Left: CT. Right: PSMA PET, same axial level, 18F-PSMA tracer.
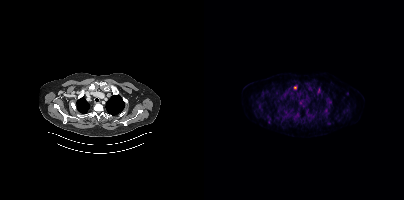
Coordinates are pixels of the whole 404×200 image, on the PET (right) panel. PSMA-avid tumor lesion bounding boxes:
| # | x0 | y0 | x1 | y1 |
|---|---|---|---|---|
| 1 | 325 | 94 | 331 | 106 |
| 2 | 294 | 112 | 299 | 118 |
| 3 | 317 | 87 | 321 | 94 |
| 4 | 306 | 109 | 309 | 117 |
| 5 | 283 | 91 | 287 | 95 |
| 6 | 259 | 103 | 261 | 108 |
Small PSMA-avid foci (2 to 4 PET voxels across) near (center x, center y): (269, 121); (295, 87); (304, 121); (303, 107).